Technique: Paired axial CT (left) and PSMA PET (right), [18F]PSMA-1007 tracer. PET matrix 200×200, 4.1 mm in-plane voxel size.
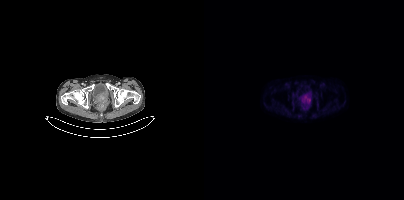
Findings: Coordinates are pixels of the whole 404×200 image, on the PET (right) panel. PSMA-avid tumor lesion bounding box (x0, y0)-(x1, y1): (301, 95)-(311, 102).